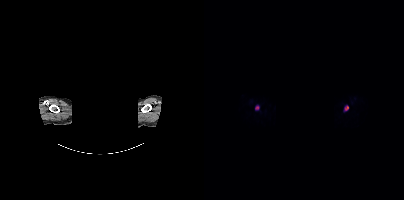
- privacy masking over the head, with the pixels inside a rectangle set to black
- Paired axial CT (left) and PSMA PET (right), 18F-PSMA tracer
- slice position z = -1017 mm
Findings: Coordinates are pixels of the whole 404×200 image, on the PET (right) panel. PSMA-avid tumor lesion bounding boxes (x0, y0)-(x1, y1): (344, 105)-(348, 111); (255, 105)-(259, 110).